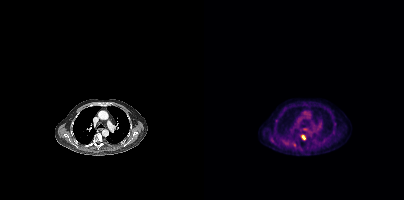
Coordinates are pixels of the whole 404×200 image, on the PET (right) panel. PSMA-avid tumor lesion bounding box (x1, y1, x2, y2): x1=301 y1=135 x2=305 y2=139. Small PSMA-avid foci (2 to 4 PET voxels across) near (center x, center y): (276, 121) | (294, 144).